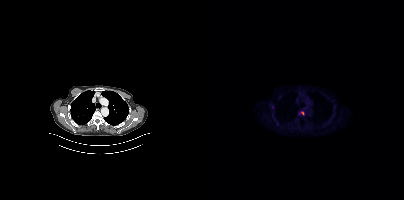
{"image_size":[404,200],"boxes_on":"pet_panel","coord_format":"x0,y0,x1,y1","lesion_bboxes":[],"small_foci_centers":[[302,113]],"modality":"PSMA PET/CT","view":"axial","tracer":"18F-PSMA"}